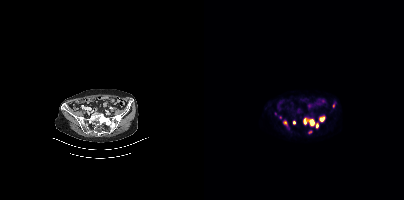
Coordinates are pixels of the whole 404×200 image, on the PET (right) panel. (showing 6 of 8 foci) PSMA-avid tumor lesion bounding boxes (x0, y0)-(x1, y1): (303, 118)-(314, 125) / (320, 117)-(324, 121) / (316, 123)-(318, 127). Small PSMA-avid foci (2 to 4 PET voxels across) near (center x, center y): (294, 122) / (285, 122) / (310, 132).